Left: CT. Right: PSMA PET, same axial level, [18F]PSMA-1007 tracer. Acquired on Siemens Biograph mCT Flow 20. Slice position z = -1416 mm.
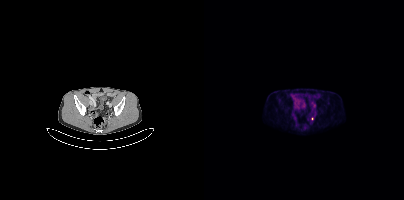
Only PSMA-avid lesion pieces thinner than 2 PET voxels on this slice (not listed).